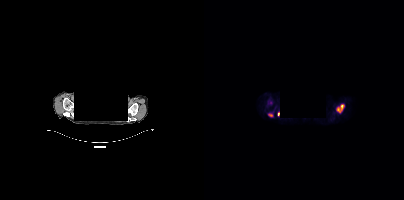
Coordinates are pixels of the whole 404×200 image, on the PET (right) panel. PSMA-avid tumor lesion bounding boxes:
| # | x0 | y0 | x1 | y1 |
|---|---|---|---|---|
| 1 | 337 | 104 | 344 | 112 |
| 2 | 268 | 113 | 272 | 116 |
| 3 | 277 | 112 | 279 | 116 |
Left: CT. Right: PSMA PET, same axial level, 18F-PSMA tracer. Acquired on Siemens Biograph mCT Flow 20. Slice 318 of 375. PET matrix 200×200, 4.1 mm in-plane voxel size. A rectangle over the head was blacked out to remove identifiable facial features.